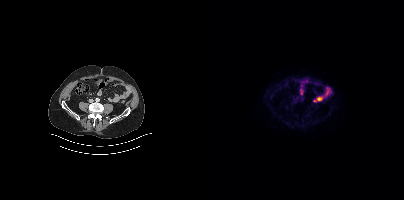
No PSMA-avid tumor lesions on this slice.
modality: PSMA PET/CT | tracer: 18F-PSMA | view: axial